Technique: Two-panel axial: CT | PSMA PET, 18F tracer. slice 126 of 442.
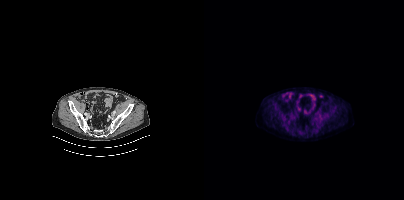
Findings: No tumor lesions annotated on this slice.